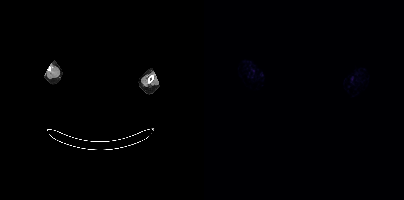
de-identification: face masked with black rectangle | modality: PSMA PET/CT | tracer: [18F]PSMA-1007 | view: axial
This slice has no annotated PSMA-avid lesion.